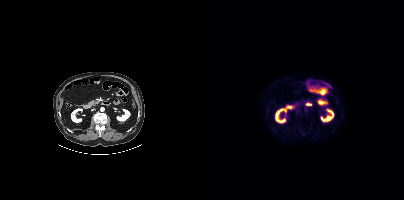
No tumor lesions annotated on this slice.